Left: CT. Right: PSMA PET, same axial level, 18F-PSMA tracer. Acquired on GE Discovery 690. Slice position z = -799 mm.
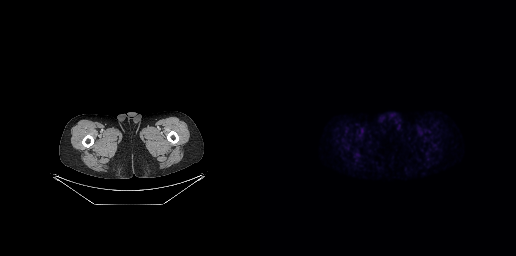
Negative for PSMA-avid disease on this slice.